Two-panel axial: CT | PSMA PET, [18F]PSMA-1007 tracer. Slice position z = -876 mm. PET matrix 200×200, 4.1 mm in-plane voxel size.
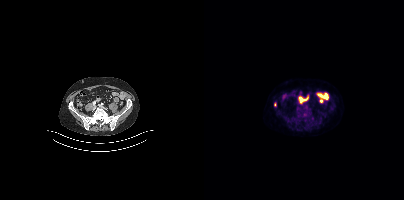
Coordinates are pixels of the whole 404×200 image, on the PET (right) panel. Small PSMA-avid focus (2 to 4 PET voxels across) near (center x, center y): (275, 104).